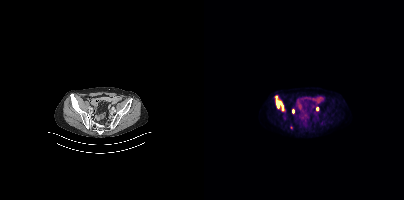
Coordinates are pixels of the whole 404×200 image, on the PET (right) panel. PSMA-avid tumor lesion bounding box (x0,y0,x1,y1): [275,96,284,111]. Small PSMA-avid foci (2 to 4 PET voxels across) near (center x, center y): (317, 108); (291, 127); (292, 111). Paired axial CT (left) and PSMA PET (right), 18F tracer. Acquired on Siemens Biograph mCT Flow 20. Slice 97 of 423. PET matrix 200×200, 4.1 mm in-plane voxel size.